modality: PSMA PET/CT | tracer: 18F-PSMA | view: axial | PET matrix: 200×200
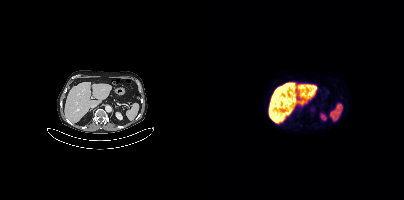
Negative for PSMA-avid disease on this slice.